Technique: Two-panel axial: CT | PSMA PET, [18F]PSMA-1007 tracer. acquired on GE Discovery 690. slice position z = -539 mm. PET matrix 256×256, 2.7 mm in-plane voxel size.
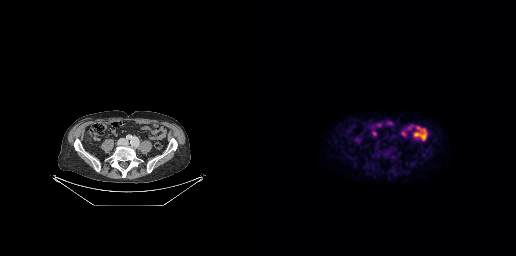
Findings: No PSMA-avid tumor lesions on this slice.